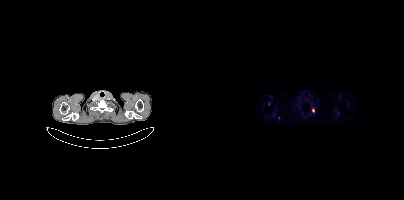
{"modality":"PSMA PET/CT","view":"axial","tracer":"68Ga-PSMA","image_size":[404,200],"boxes_on":"pet_panel","coord_format":"x0,y0,x1,y1","partial":true,"lesion_bboxes":[],"small_foci_centers":[[313,110],[278,117]]}